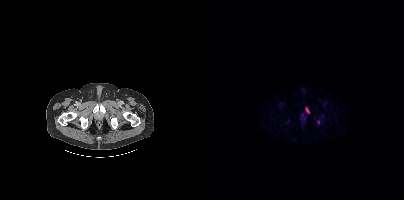
Coordinates are pixels of the whole 404×200 image, on the PET (right) panel. (showing 1 of 2 foci) PSMA-avid tumor lesion bounding box (x1, y1, x2, y2): x1=306 y1=107 x2=309 y2=113.